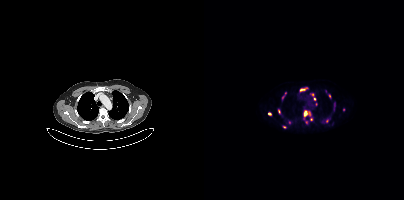
Coordinates are pixels of the whole 404×200 image, on the PET (right) panel. PSMA-avid tumor lesion bounding boxes (partial; 5 more foci not listed):
| # | x0 | y0 | x1 | y1 |
|---|---|---|---|---|
| 1 | 304 | 111 | 310 | 116 |
| 2 | 300 | 88 | 307 | 91 |
| 3 | 278 | 109 | 280 | 113 |
| 4 | 334 | 103 | 335 | 107 |
Small PSMA-avid foci (2 to 4 PET voxels across) near (center x, center y): (313, 94); (284, 127); (269, 113); (327, 121); (311, 119); (329, 96); (314, 99); (316, 104); (343, 109); (289, 122).
Left: CT. Right: PSMA PET, same axial level, 18F-PSMA tracer. PET matrix 200×200, 4.1 mm in-plane voxel size.